modality: PSMA PET/CT | tracer: 18F-PSMA | view: axial
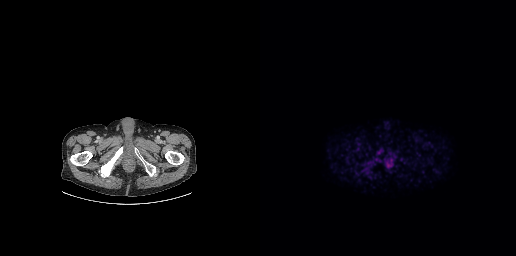
Only PSMA-avid lesion pieces thinner than 2 PET voxels on this slice (not listed).